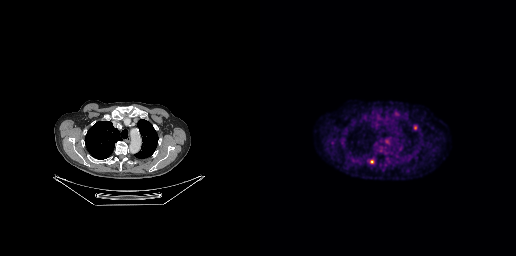
{"modality":"PSMA PET/CT","view":"axial","tracer":"18F","image_size":[516,256],"boxes_on":"pet_panel","coord_format":"x0,y0,x1,y1","lesion_bboxes":[[414,125,417,129]],"small_foci_centers":[[371,161]]}